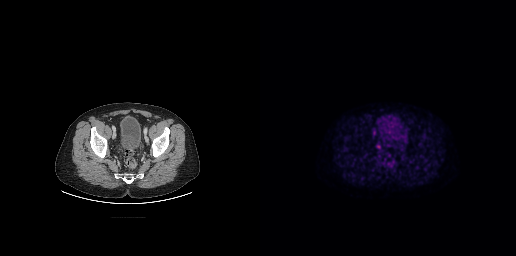
Findings: Coordinates are pixels of the whole 516×256 image, on the PET (right) panel. Small PSMA-avid focus (2 to 4 PET voxels across) near (center x, center y): (378, 146).
Technique: Left: CT. Right: PSMA PET, same axial level, [18F]PSMA-1007 tracer.